- Left: CT. Right: PSMA PET, same axial level, 18F tracer
- acquired on GE Discovery 690
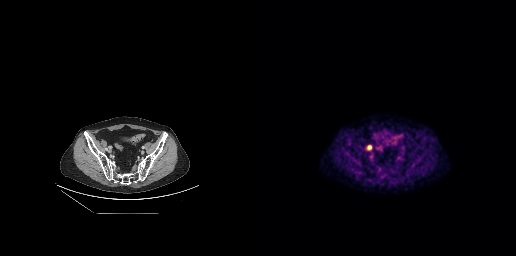
Findings: Coordinates are pixels of the whole 516×256 image, on the PET (right) panel. PSMA-avid tumor lesion bounding box (x0,y0,x1,y1): [367,145,371,149].